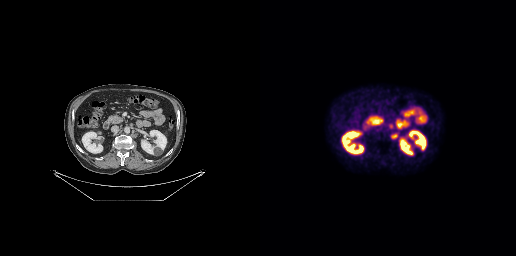
Paired axial CT (left) and PSMA PET (right), 18F tracer. Slice position z = -407 mm. Coordinates are pixels of the whole 516×256 image, on the PET (right) panel. PSMA-avid tumor lesion bounding boxes (x0, y0)-(x1, y1): (391, 133)-(397, 139) / (390, 124)-(392, 128).